modality: PSMA PET/CT | tracer: 18F | view: axial | PET matrix: 200×200
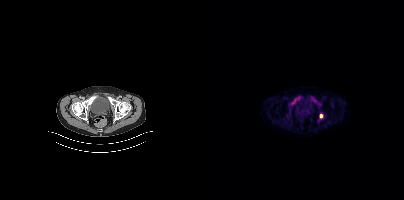
Coordinates are pixels of the whole 404×200 image, on the PET (right) panel. (showing 2 of 5 foci) PSMA-avid tumor lesion bounding boxes (x0,y0,x1,y1): [311,96,316,102], [319,113,323,118].